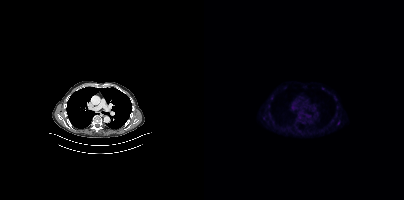
modality: PSMA PET/CT | tracer: 18F | view: axial | PET matrix: 200×200
No PSMA-avid tumor lesions on this slice.